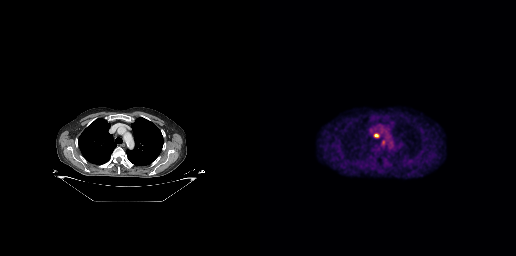
Coordinates are pixels of the whole 516×256 image, on the PET (right) panel. PSMA-avid tumor lesion bounding box (x0,y0,x1,y1): [374,134,378,137].